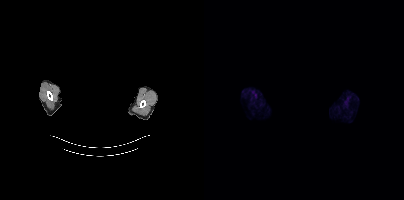
Findings: Negative for PSMA-avid disease on this slice.
Technique: Two-panel axial: CT | PSMA PET, [18F]PSMA-1007 tracer. acquired on Siemens Biograph mCT Flow 20. slice position z = -381 mm.
Note: The head region is masked for de-identification.